Technique: Two-panel axial: CT | PSMA PET, 68Ga-PSMA tracer. acquired on Siemens Biograph mCT Flow 20.
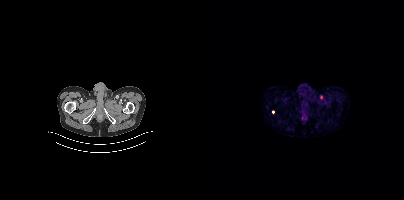
Findings: Coordinates are pixels of the whole 404×200 image, on the PET (right) panel. (showing 1 of 2 foci) Small PSMA-avid focus (2 to 4 PET voxels across) near (center x, center y): (272, 111).